Left: CT. Right: PSMA PET, same axial level, 18F-PSMA tracer. Slice 121 of 433. PET matrix 200×200, 4.1 mm in-plane voxel size.
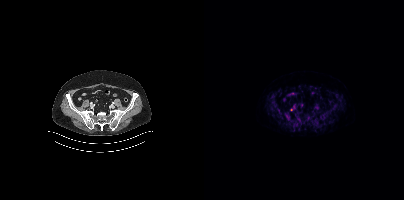
Only PSMA-avid lesion pieces thinner than 2 PET voxels on this slice (not listed).